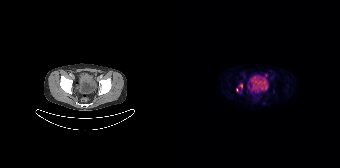
Findings: Coordinates are pixels of the whole 340×168 image, on the PET (right) panel. PSMA-avid tumor lesion bounding box (x0, y0)-(x1, y1): (239, 84)-(242, 89). Small PSMA-avid foci (2 to 4 PET voxels across) near (center x, center y): (237, 89) / (263, 103).
Technique: Paired axial CT (left) and PSMA PET (right), 18F tracer. acquired on Siemens Biograph 64-4R TruePoint. PET matrix 168×168, 4.1 mm in-plane voxel size.